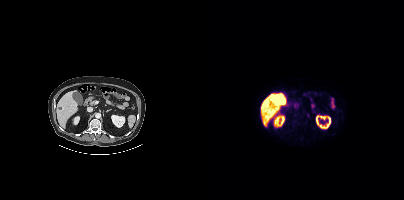
No PSMA-avid tumor lesions on this slice. Paired axial CT (left) and PSMA PET (right), 18F-PSMA tracer. Slice position z = -724 mm.